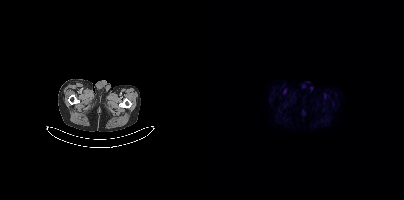
Paired axial CT (left) and PSMA PET (right), [18F]PSMA-1007 tracer. No tumor lesions annotated on this slice.